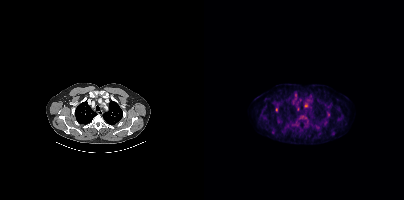
Findings: Coordinates are pixels of the whole 404×200 image, on the PET (right) panel. (showing 3 of 5 foci) Small PSMA-avid foci (2 to 4 PET voxels across) near (center x, center y): (328, 113) / (276, 109) / (306, 105).
- Two-panel axial: CT | PSMA PET, 18F tracer
- acquired on Siemens Biograph mCT Flow 20
- slice 336 of 438